Any black rectangle over the head is a privacy mask, not anatomy. Paired axial CT (left) and PSMA PET (right), [18F]PSMA-1007 tracer. Slice position z = -810 mm.
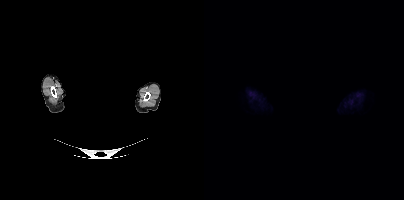
No PSMA-avid tumor lesions on this slice.